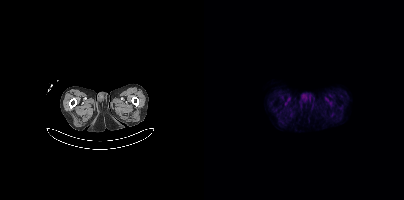
{"modality":"PSMA PET/CT","view":"axial","tracer":"18F-PSMA","image_size":[404,200],"boxes_on":"pet_panel","coord_format":"x0,y0,x1,y1","psma_avid_lesions":false}